modality: PSMA PET/CT | tracer: [18F]PSMA-1007 | view: axial | PET matrix: 200×200
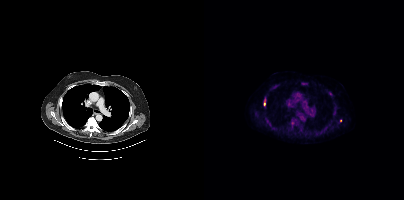
Coordinates are pixels of the whole 404×200 image, on the PET (right) panel. PSMA-avid tumor lesion bounding boxes (x1, y1, x2, y2): x1=265 y1=117 x2=270 y2=124 / x1=291 y1=120 x2=294 y2=126 / x1=263 y1=99 x2=265 y2=105. Small PSMA-avid focus (2 to 4 PET voxels across) near (center x, center y): (340, 120).